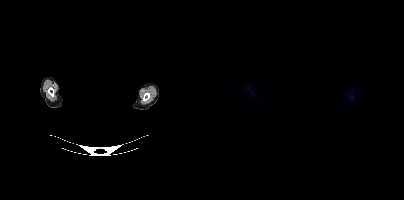
Two-panel axial: CT | PSMA PET, 18F tracer. Face de-identified by blanking a block of the head. No PSMA-avid tumor lesions on this slice.